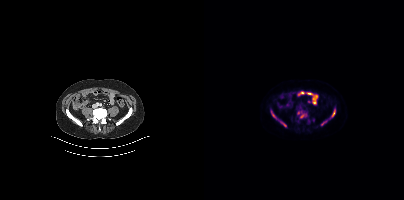
Technique: Paired axial CT (left) and PSMA PET (right), [18F]PSMA-1007 tracer. acquired on Siemens Biograph mCT Flow 20. slice position z = -1362 mm.
Findings: Coordinates are pixels of the whole 404×200 image, on the PET (right) panel. PSMA-avid tumor lesion bounding boxes (x0, y0)-(x1, y1): (297, 110)-(307, 117); (271, 111)-(286, 126); (331, 109)-(335, 116). Small PSMA-avid foci (2 to 4 PET voxels across) near (center x, center y): (322, 123); (308, 121); (329, 118); (326, 120).